modality: PSMA PET/CT | tracer: 18F-PSMA | view: axial | PET matrix: 200×200
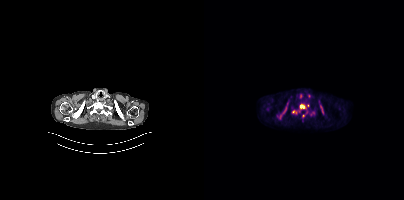
Coordinates are pixels of the whole 404×200 image, on the PET (right) panel. PSMA-avid tumor lesion bounding boxes (x0,y0,x1,y1): [291,103,308,114], [277,106,287,119], [319,104,324,114]. Small PSMA-avid foci (2 to 4 PET voxels across) near (center x, center y): (303, 115), (306, 112).